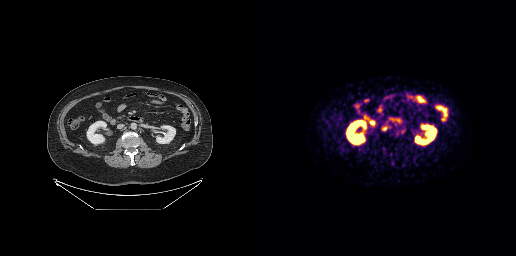
Two-panel axial: CT | PSMA PET, [18F]PSMA-1007 tracer. Slice position z = -469 mm. PET matrix 256×256, 2.7 mm in-plane voxel size. Coordinates are pixels of the whole 516×256 image, on the PET (right) panel. PSMA-avid tumor lesion bounding box (x0,y0,x1,y1): [382,127,386,130].